Technique: Left: CT. Right: PSMA PET, same axial level, 18F tracer. slice 45 of 423. PET matrix 200×200, 4.1 mm in-plane voxel size.
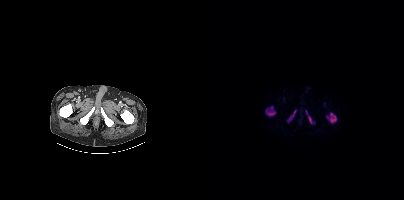
Findings: Coordinates are pixels of the whole 404×200 image, on the PET (right) panel. PSMA-avid tumor lesion bounding boxes (x1, y1, x2, y2): x1=326 y1=112 x2=336 y2=123 / x1=265 y1=106 x2=275 y2=116 / x1=306 y1=110 x2=314 y2=123 / x1=288 y1=110 x2=296 y2=121.